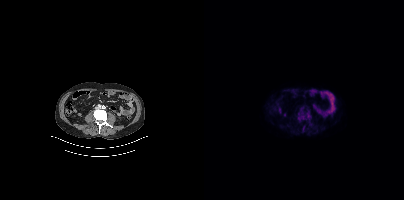
Coordinates are pixels of the whole 404×200 image, on the PET (right) panel. Small PSMA-avid foci (2 to 4 PET voxels across) near (center x, center y): (308, 115) | (302, 117) | (298, 118).
modality: PSMA PET/CT | tracer: [18F]PSMA-1007 | view: axial | PET matrix: 200×200